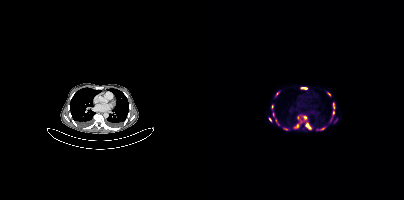
- Left: CT. Right: PSMA PET, same axial level, 68Ga tracer
- acquired on Siemens Biograph mCT Flow 20
- PET matrix 200×200, 4.1 mm in-plane voxel size
Findings: Coordinates are pixels of the whole 404×200 image, on the PET (right) panel. (showing 10 of 15 foci) PSMA-avid tumor lesion bounding boxes (x0,y0,x1,y1): [305,122,311,129] [301,87,307,89] [333,103,334,108]. Small PSMA-avid foci (2 to 4 PET voxels across) near (center x, center y): (304, 117) (296, 125) (328, 93) (333, 112) (270, 119) (322, 128) (278, 124).